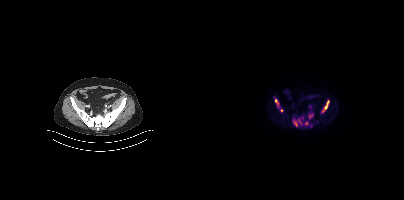
Findings: Coordinates are pixels of the whole 404×200 image, on the PET (right) panel. (showing 9 of 10 foci) PSMA-avid tumor lesion bounding boxes (x0, y0)-(x1, y1): (322, 106)-(327, 112) | (309, 113)-(313, 118) | (275, 99)-(278, 105) | (326, 100)-(329, 104) | (294, 122)-(297, 126). Small PSMA-avid foci (2 to 4 PET voxels across) near (center x, center y): (306, 122) | (299, 119) | (281, 110) | (302, 117).
- Left: CT. Right: PSMA PET, same axial level, 18F tracer